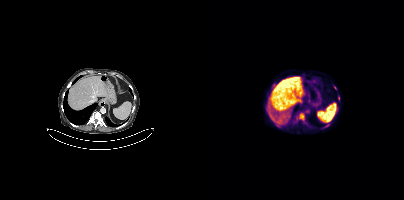
{"modality":"PSMA PET/CT","view":"axial","tracer":"18F-PSMA","image_size":[404,200],"boxes_on":"pet_panel","coord_format":"x0,y0,x1,y1","partial":true,"lesion_bboxes":[[299,113,304,120]],"small_foci_centers":[[296,118]]}